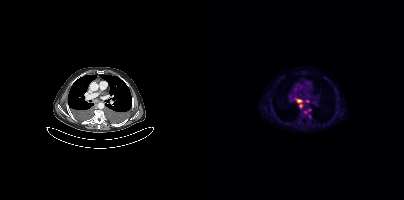
Coordinates are pixels of the whole 404×200 image, on the PET (right) panel. PSMA-avid tumor lesion bounding boxes (x0,y0,x1,y1): [296,99,302,102] [305,100,309,102]. Small PSMA-avid foci (2 to 4 PET voxels across) near (center x, center y): (301, 105) (305, 112) (309, 109) (309, 116).
modality: PSMA PET/CT | tracer: 18F-PSMA | view: axial | PET matrix: 200×200